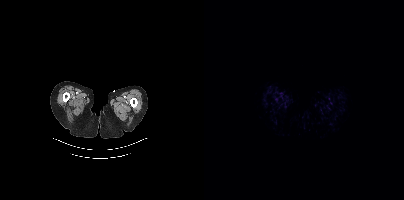
Paired axial CT (left) and PSMA PET (right), [18F]PSMA-1007 tracer. Acquired on Siemens Biograph mCT Flow 20. PET matrix 200×200, 4.1 mm in-plane voxel size. No tumor lesions annotated on this slice.